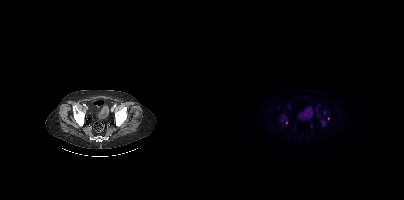
- Two-panel axial: CT | PSMA PET, 18F tracer
- acquired on Siemens Biograph mCT Flow 20
- PET matrix 200×200, 4.1 mm in-plane voxel size
Findings: Coordinates are pixels of the whole 404×200 image, on the PET (right) panel. Small PSMA-avid focus (2 to 4 PET voxels across) near (center x, center y): (328, 118).